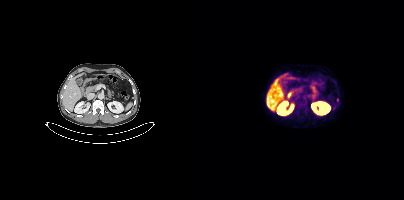
Coordinates are pixels of the whole 404×200 image, on the PET (right) panel. Small PSMA-avid focus (2 to 4 PET voxels across) near (center x, center y): (337, 99).
modality: PSMA PET/CT | tracer: [18F]PSMA-1007 | view: axial